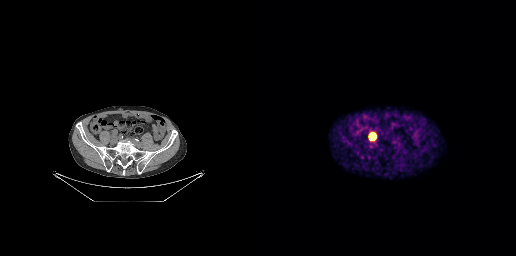
{"modality":"PSMA PET/CT","view":"axial","tracer":"[68Ga]Ga-PSMA-11","image_size":[516,256],"boxes_on":"pet_panel","coord_format":"x0,y0,x1,y1","lesion_bboxes":[[370,134,374,139]]}